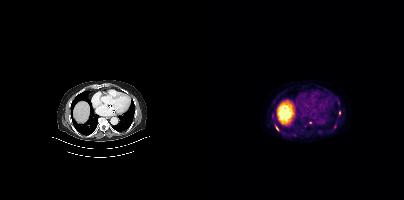
Paired axial CT (left) and PSMA PET (right), 18F-PSMA tracer. PET matrix 200×200, 4.1 mm in-plane voxel size.
Coordinates are pixels of the whole 404×200 image, on the PET (right) panel. PSMA-avid tumor lesion bounding boxes (partial; 1 more focus not listed):
| # | x0 | y0 | x1 | y1 |
|---|---|---|---|---|
| 1 | 272 | 113 | 273 | 118 |
| 2 | 334 | 124 | 336 | 128 |
| 3 | 276 | 126 | 279 | 130 |
Small PSMA-avid foci (2 to 4 PET voxels across) near (center x, center y): (339, 112); (294, 135); (310, 122); (304, 125).